Paired axial CT (left) and PSMA PET (right), 18F tracer. Acquired on GE Discovery 690.
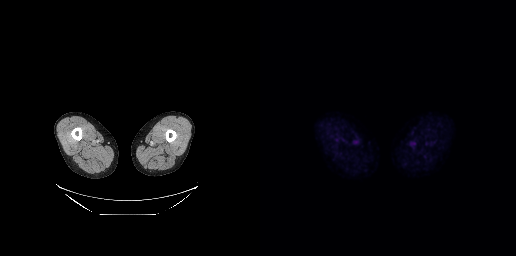
This slice has no annotated PSMA-avid lesion.